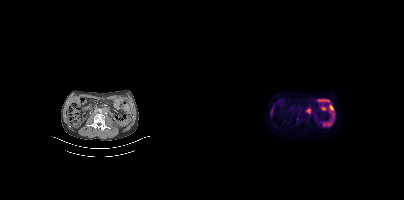
Coordinates are pixels of the whole 404×200 image, on the PET (right) panel. PSMA-avid tumor lesion bounding boxes (x0, y0)-(x1, y1): (306, 107)-(311, 114) / (296, 118)-(298, 122).